- Paired axial CT (left) and PSMA PET (right), 68Ga-PSMA tracer
- slice 41 of 409
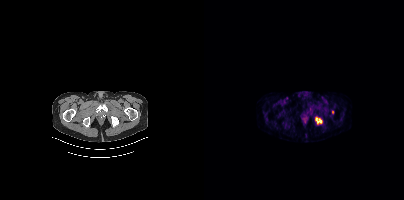
Findings: Coordinates are pixels of the whole 404×200 image, on the PET (right) panel. PSMA-avid tumor lesion bounding box (x0, y0)-(x1, y1): (315, 117)-(322, 124). Small PSMA-avid focus (2 to 4 PET voxels across) near (center x, center y): (332, 112).